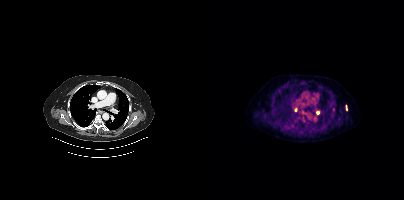
Coordinates are pixels of the whole 404×200 image, on the PET (right) panel. (showing 2 of 3 foci) Small PSMA-avid foci (2 to 4 PET voxels across) near (center x, center y): (317, 112), (295, 109).
modality: PSMA PET/CT | tracer: 18F-PSMA | view: axial